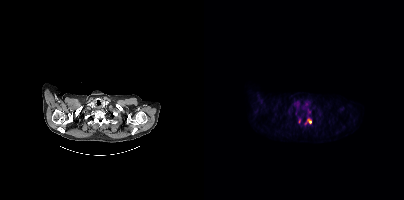
Left: CT. Right: PSMA PET, same axial level, 18F-PSMA tracer. Acquired on Siemens Biograph mCT Flow 20. Slice 358 of 435. PET matrix 200×200, 4.1 mm in-plane voxel size. Coordinates are pixels of the whole 404×200 image, on the PET (right) panel. (showing 1 of 3 foci) PSMA-avid tumor lesion bounding box (x1, y1, x2, y2): x1=307 y1=119 x2=311 y2=123.